Paired axial CT (left) and PSMA PET (right), 18F tracer. Acquired on Siemens Biograph mCT Flow 20. Slice 263 of 373.
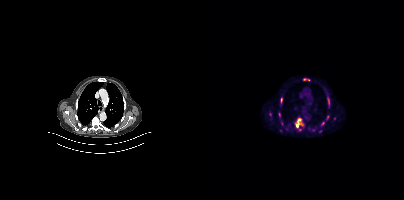
Coordinates are pixels of the whole 404×200 image, on the PET (right) panel. (showing 8 of 9 foci) PSMA-avid tumor lesion bounding boxes (x0, y0)-(x1, y1): (294, 117)-(304, 131) / (327, 97)-(330, 107) / (326, 115)-(329, 120) / (304, 78)-(309, 80) / (278, 112)-(280, 117) / (321, 121)-(324, 125) / (281, 98)-(282, 102). Small PSMA-avid focus (2 to 4 PET voxels across) near (center x, center y): (270, 114).